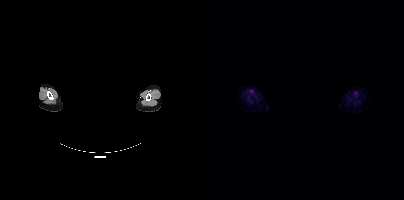
Findings: No tumor lesions annotated on this slice.
- Paired axial CT (left) and PSMA PET (right), [18F]PSMA-1007 tracer
- face de-identified by blanking a block of the head